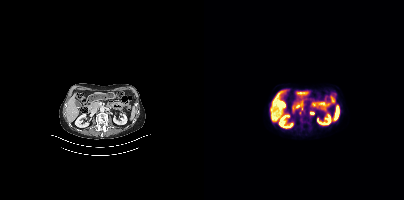
Coordinates are pixels of the whole 404×200 image, on the PET (right) panel. PSMA-avid tumor lesion bounding boxes (x0,y0,x1,y1): [299,108,303,114], [310,111,314,114].
modality: PSMA PET/CT | tracer: 18F-PSMA | view: axial